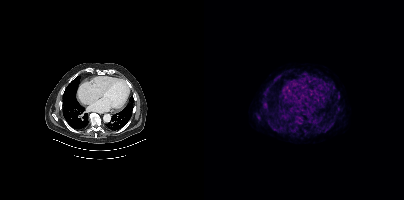
{"modality":"PSMA PET/CT","view":"axial","tracer":"18F-PSMA","image_size":[404,200],"boxes_on":"pet_panel","coord_format":"x0,y0,x1,y1","psma_avid_lesions":false}